Left: CT. Right: PSMA PET, same axial level, [68Ga]Ga-PSMA-11 tracer.
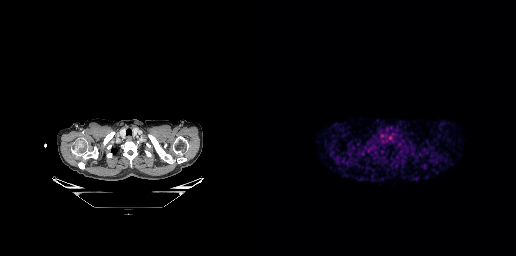
This slice has no annotated PSMA-avid lesion.